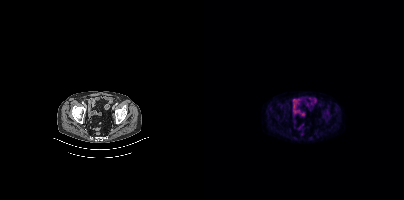
No PSMA-avid tumor lesions on this slice.